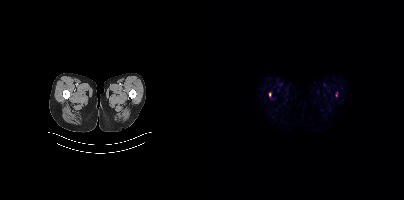
Findings: Coordinates are pixels of the whole 404×200 image, on the PET (right) panel. (showing 1 of 2 foci) Small PSMA-avid focus (2 to 4 PET voxels across) near (center x, center y): (270, 94).
Technique: Paired axial CT (left) and PSMA PET (right), 18F-PSMA tracer. acquired on Siemens Biograph mCT Flow 20. PET matrix 200×200, 4.1 mm in-plane voxel size.